Paired axial CT (left) and PSMA PET (right), [68Ga]Ga-PSMA-11 tracer. Acquired on Siemens Biograph 64-4R TruePoint.
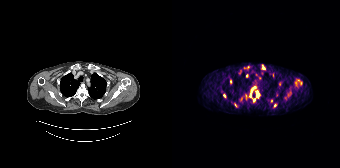
Coordinates are pixels of the whole 340×168 image, on the PET (right) panel. (showing 9 of 13 foci) PSMA-avid tumor lesion bounding boxes (x0, y0)-(x1, y1): (250, 87)-(255, 101); (255, 90)-(259, 97). Small PSMA-avid foci (2 to 4 PET voxels across) near (center x, center y): (263, 67); (230, 81); (271, 100); (275, 105); (246, 75); (224, 95); (235, 105).